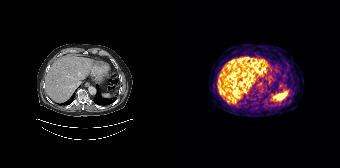
{"modality":"PSMA PET/CT","view":"axial","tracer":"[68Ga]Ga-PSMA-11","image_size":[340,168],"boxes_on":"pet_panel","coord_format":"x0,y0,x1,y1","psma_avid_lesions":false}